Paired axial CT (left) and PSMA PET (right), [18F]PSMA-1007 tracer. Slice 347 of 508.
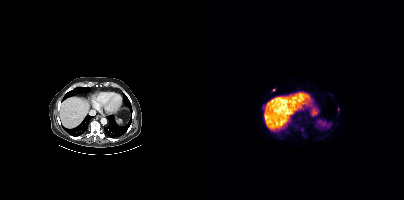
Coordinates are pixels of the whole 404×200 image, on the PET (right) panel. (showing 3 of 4 foci) Small PSMA-avid foci (2 to 4 PET voxels across) near (center x, center y): (338, 108) (302, 129) (274, 89).